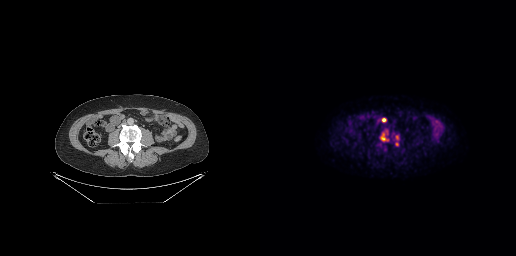
{"modality":"PSMA PET/CT","view":"axial","tracer":"[18F]PSMA-1007","image_size":[516,256],"boxes_on":"pet_panel","coord_format":"x0,y0,x1,y1","lesion_bboxes":[[380,132,388,141],[381,118,386,122],[396,135,398,139]],"small_foci_centers":[[397,144],[386,132]]}